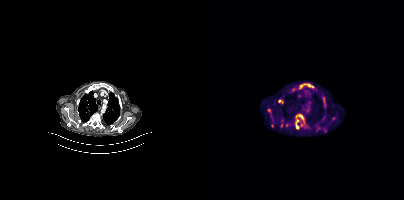
Coordinates are pixels of the whole 404×200 image, on the PET (right) panel. (showing 5 of 8 foci) PSMA-avid tumor lesion bounding boxes (x1, y1, x2, y2): x1=295 y1=114 x2=304 y2=128; x1=300 y1=84 x2=313 y2=88; x1=267 y1=108 x2=271 y2=116. Small PSMA-avid foci (2 to 4 PET voxels across) near (center x, center y): (301, 125); (282, 98). Two-panel axial: CT | PSMA PET, 18F-PSMA tracer. PET matrix 200×200, 4.1 mm in-plane voxel size.